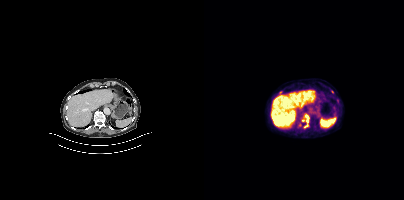
Coordinates are pixels of the whole 404×200 image, on the PET (right) panel. (showing 3 of 4 foci) PSMA-avid tumor lesion bounding box (x0,y0,x1,y1): [305,115,308,122]. Small PSMA-avid foci (2 to 4 PET voxels across) near (center x, center y): (306, 126) (332, 91).